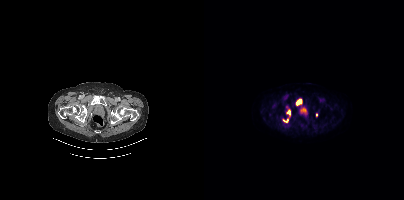
{"modality":"PSMA PET/CT","view":"axial","tracer":"18F","image_size":[404,200],"boxes_on":"pet_panel","coord_format":"x0,y0,x1,y1","lesion_bboxes":[[296,99,301,105],[287,110,290,114],[283,119,287,121]],"small_foci_centers":[[316,114]]}